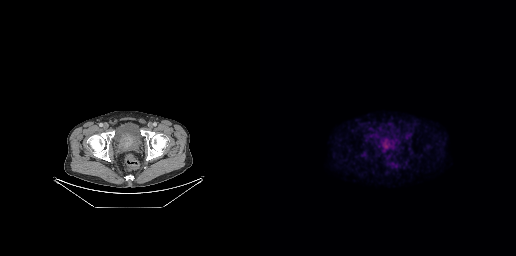
Findings: Coordinates are pixels of the whole 516×256 image, on the PET (right) panel. PSMA-avid tumor lesion bounding box (x0,y0,x1,y1): [381,138,394,149].
Technique: Left: CT. Right: PSMA PET, same axial level, [18F]PSMA-1007 tracer. acquired on GE Discovery 690. PET matrix 256×256, 2.7 mm in-plane voxel size.